Technique: Paired axial CT (left) and PSMA PET (right), [18F]PSMA-1007 tracer. slice position z = -353 mm. PET matrix 200×200, 4.1 mm in-plane voxel size.
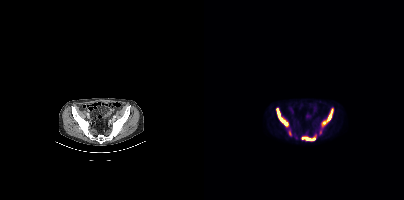
Findings: Coordinates are pixels of the whole 404×200 image, on the PET (right) panel. PSMA-avid tumor lesion bounding boxes (x0,y0,x1,y1): [322,109,332,126], [277,108,287,126], [303,137,314,140]. Small PSMA-avid foci (2 to 4 PET voxels across) near (center x, center y): (320, 131), (289, 133).